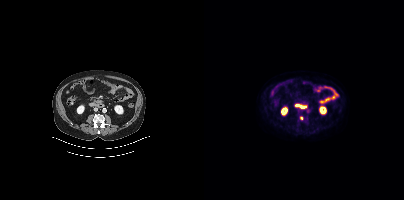
Coordinates are pixels of the whole 404×200 image, on the PET (right) panel. Small PSMA-avid focus (2 to 4 PET voxels across) near (center x, center y): (301, 118).